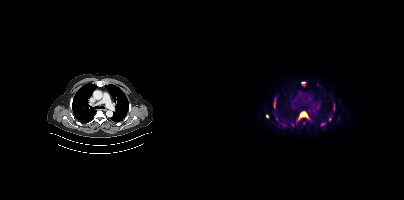
- Paired axial CT (left) and PSMA PET (right), 18F tracer
Findings: Coordinates are pixels of the whole 404×200 image, on the PET (right) panel. PSMA-avid tumor lesion bounding boxes (x0, y0)-(x1, y1): (300, 112)-(307, 116) | (274, 103)-(275, 107). Small PSMA-avid foci (2 to 4 PET voxels across) near (center x, center y): (333, 108) | (267, 116) | (304, 123) | (274, 99) | (303, 82) | (329, 119) | (322, 124).